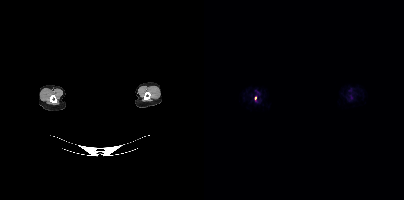
{"image_size":[404,200],"boxes_on":"pet_panel","coord_format":"x0,y0,x1,y1","psma_avid_lesions":false,"modality":"PSMA PET/CT","view":"axial","tracer":"[18F]PSMA-1007","deidentification":"head region blacked out before release"}